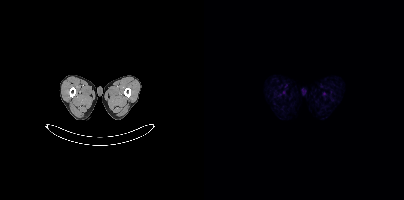
- Left: CT. Right: PSMA PET, same axial level, [18F]PSMA-1007 tracer
- acquired on Siemens Biograph mCT Flow 20
- slice position z = -1756 mm
Findings: No tumor lesions annotated on this slice.